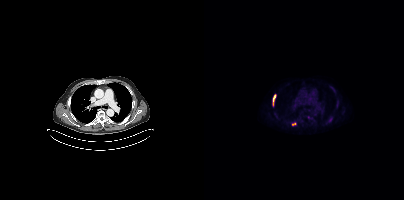
- Two-panel axial: CT | PSMA PET, 18F-PSMA tracer
Findings: Coordinates are pixels of the whole 404×200 image, on the PET (right) panel. PSMA-avid tumor lesion bounding boxes (x0,y0,x1,y1): [272,95,275,103]; [292,122,296,125]. Small PSMA-avid focus (2 to 4 PET voxels across) near (center x, center y): (331, 119).